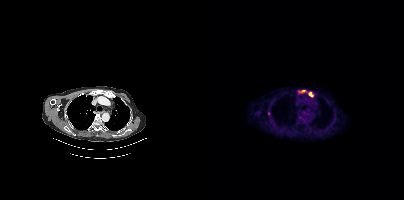
Coordinates are pixels of the whole 404×200 image, on the PET (right) panel. PSMA-avid tumor lesion bounding boxes (x0, y0)-(x1, y1): (308, 91)-(313, 97) / (298, 90)-(305, 92). Small PSMA-avid focus (2 to 4 PET voxels across) near (center x, center y): (268, 113). Paired axial CT (left) and PSMA PET (right), 18F tracer. Slice position z = 212 mm. PET matrix 200×200, 4.1 mm in-plane voxel size.